- Left: CT. Right: PSMA PET, same axial level, [18F]PSMA-1007 tracer
- acquired on Siemens Biograph mCT Flow 20
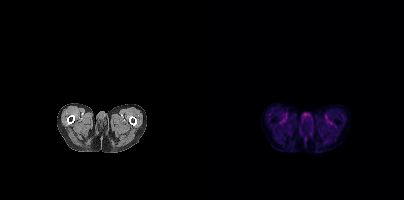
Findings: Negative for PSMA-avid disease on this slice.